Paired axial CT (left) and PSMA PET (right), 68Ga tracer. Acquired on GE Discovery 690.
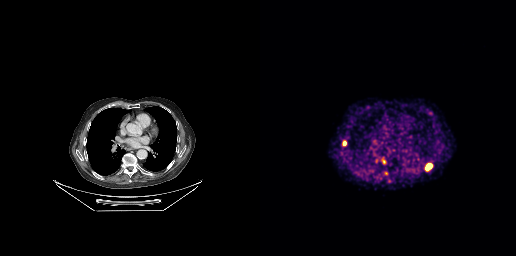
Coordinates are pixels of the whole 516×256 image, on the PET (right) panel. PSMA-avid tumor lesion bounding boxes:
| # | x0 | y0 | x1 | y1 |
|---|---|---|---|---|
| 1 | 426 | 164 | 431 | 170 |
| 2 | 342 | 140 | 346 | 145 |
| 3 | 382 | 158 | 385 | 163 |
Small PSMA-avid foci (2 to 4 PET voxels across) near (center x, center y): (367, 107); (386, 172); (430, 112).